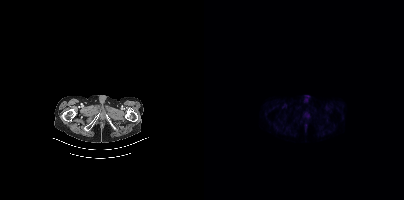
No tumor lesions annotated on this slice.